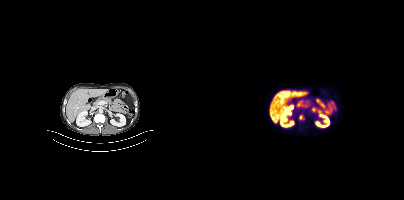
{"image_size":[404,200],"boxes_on":"pet_panel","coord_format":"x0,y0,x1,y1","lesion_bboxes":[[299,115,303,119]],"modality":"PSMA PET/CT","view":"axial","tracer":"18F-PSMA"}